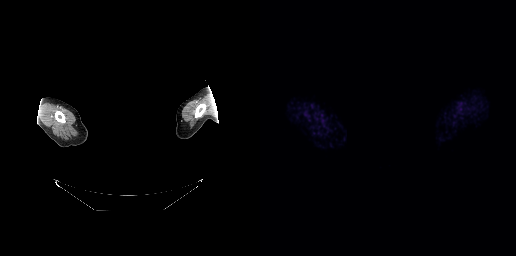
- Two-panel axial: CT | PSMA PET, 68Ga tracer
- slice 254 of 263
- an anonymization step blacked out a rectangle over the head in this scan
Findings: This slice has no annotated PSMA-avid lesion.